- Left: CT. Right: PSMA PET, same axial level, 18F tracer
- acquired on Siemens Biograph mCT Flow 20
- PET matrix 200×200, 4.1 mm in-plane voxel size
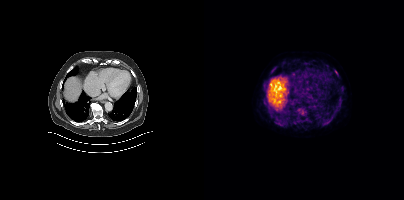
Findings: Coordinates are pixels of the whole 404×200 image, on the PET (right) panel. (showing 5 of 6 foci) PSMA-avid tumor lesion bounding box (x0,y0,x1,y1): [322,119,329,125]. Small PSMA-avid foci (2 to 4 PET voxels across) near (center x, center y): (336, 72) (334, 116) (302, 112) (327, 65).